Technique: Paired axial CT (left) and PSMA PET (right), 18F tracer.
Note: Head region blanked for anonymization (face removed).
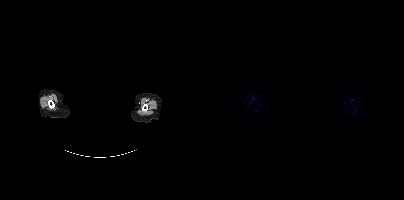
Findings: This slice has no annotated PSMA-avid lesion.